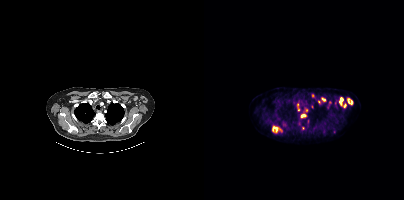
Left: CT. Right: PSMA PET, same axial level, 18F-PSMA tracer. Slice position z = 108 mm. PET matrix 200×200, 4.1 mm in-plane voxel size.
Coordinates are pixels of the whole 404×200 image, on the PET (right) panel. PSMA-avid tumor lesion bounding boxes (partial; 3 more foci not listed):
| # | x0 | y0 | x1 | y1 |
|---|---|---|---|---|
| 1 | 272 | 127 | 281 | 132 |
| 2 | 301 | 109 | 307 | 117 |
| 3 | 340 | 97 | 343 | 106 |
| 4 | 347 | 98 | 352 | 104 |
| 5 | 335 | 101 | 336 | 105 |
Small PSMA-avid foci (2 to 4 PET voxels across) near (center x, center y): (323, 99); (313, 95); (308, 120); (298, 109); (330, 102); (345, 105); (328, 107); (284, 124); (303, 128); (297, 104).